Paired axial CT (left) and PSMA PET (right), 68Ga tracer. PET matrix 200×200, 4.1 mm in-plane voxel size.
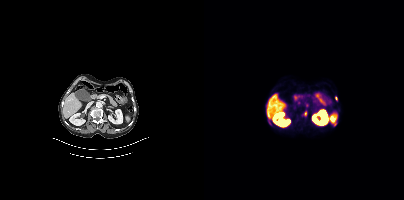
Coordinates are pixels of the whole 404×200 image, on the PET (right) panel. PSMA-avid tumor lesion bounding boxes (partial; 1 more focus not listed):
| # | x0 | y0 | x1 | y1 |
|---|---|---|---|---|
| 1 | 268 | 118 | 270 | 124 |
Small PSMA-avid foci (2 to 4 PET voxels across) near (center x, center y): (306, 113); (335, 124).